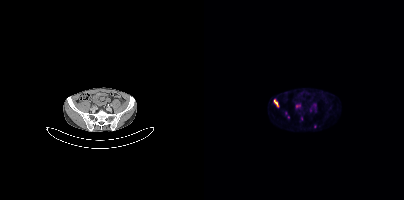
- Left: CT. Right: PSMA PET, same axial level, 68Ga-PSMA tracer
- PET matrix 200×200, 4.1 mm in-plane voxel size
Findings: Coordinates are pixels of the whole 404×200 image, on the PET (right) panel. (showing 3 of 4 foci) PSMA-avid tumor lesion bounding boxes (x0,y0,x1,y1): [296,104,300,108]; [274,100,278,106]. Small PSMA-avid focus (2 to 4 PET voxels across) near (center x, center y): (301, 118).